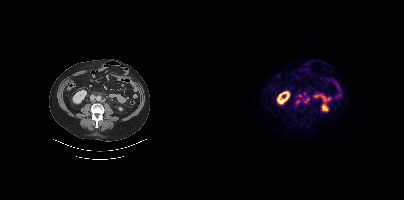
Coordinates are pixels of the whole 404×200 image, on the PET (right) panel. PSMA-avid tumor lesion bounding box (x1, y1, x2, y2): x1=305 y1=99 x2=308 y2=103. Small PSMA-avid foci (2 to 4 PET voxels across) near (center x, center y): (299, 95); (297, 102); (304, 93).
modality: PSMA PET/CT | tracer: 18F-PSMA | view: axial